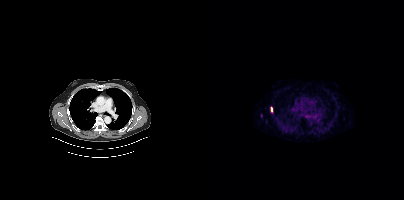
{"image_size":[404,200],"boxes_on":"pet_panel","coord_format":"x0,y0,x1,y1","lesion_bboxes":[[271,107,272,112]],"modality":"PSMA PET/CT","view":"axial","tracer":"[68Ga]Ga-PSMA-11"}